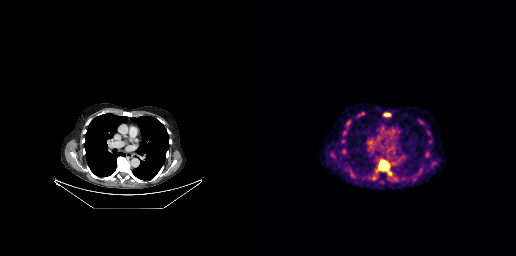
Two-panel axial: CT | PSMA PET, 18F-PSMA tracer.
Coordinates are pixels of the whole 516×256 image, on the PET (right) panel. PSMA-avid tumor lesion bounding boxes:
| # | x0 | y0 | x1 | y1 |
|---|---|---|---|---|
| 1 | 376 | 159 | 391 | 175 |
| 2 | 346 | 120 | 351 | 129 |
| 3 | 384 | 113 | 390 | 116 |
| 4 | 393 | 177 | 397 | 180 |
Small PSMA-avid focus (2 to 4 PET voxels across) near (center x, center y): (343, 141).